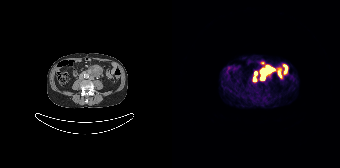
Coordinates are pixels of the whole 340×168 image, on the PET (right) panel. PSMA-avid tumor lesion bounding box (x0, y0)-(x1, y1): (261, 67)-(270, 74). Small PSMA-avid foci (2 to 4 PET voxels across) near (center x, center y): (262, 78) / (254, 78) / (255, 73) / (272, 68).